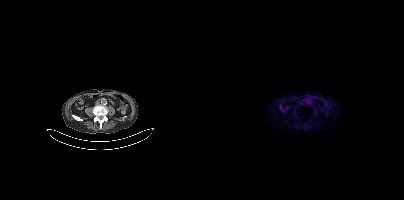
{"modality":"PSMA PET/CT","view":"axial","tracer":"[18F]PSMA-1007","image_size":[404,200],"boxes_on":"pet_panel","coord_format":"x0,y0,x1,y1","psma_avid_lesions":false}